Paired axial CT (left) and PSMA PET (right), 18F tracer. Slice position z = -904 mm. PET matrix 200×200, 4.1 mm in-plane voxel size.
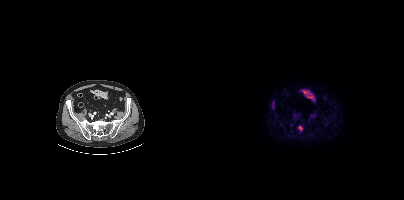
Coordinates are pixels of the whole 404×200 image, on the PET (right) panel. PSMA-avid tumor lesion bounding boxes:
| # | x0 | y0 | x1 | y1 |
|---|---|---|---|---|
| 1 | 298 | 126 | 302 | 130 |